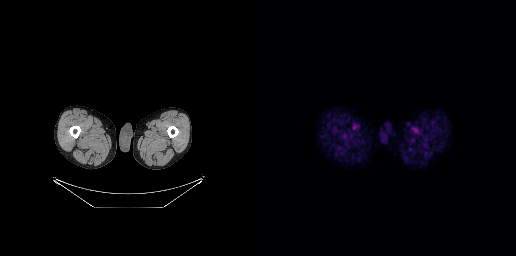
No PSMA-avid tumor lesions on this slice.